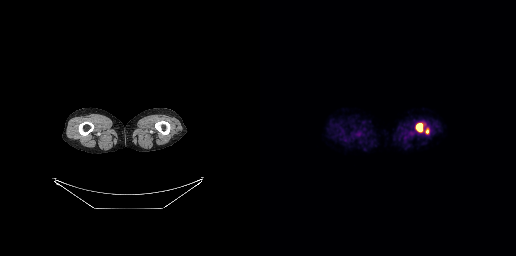
- Left: CT. Right: PSMA PET, same axial level, 18F tracer
- PET matrix 256×256, 2.7 mm in-plane voxel size
Findings: Coordinates are pixels of the whole 516×256 image, on the PET (right) panel. PSMA-avid tumor lesion bounding boxes (x1, y1, x2, y2): x1=416 y1=123 x2=422 y2=131 / x1=426 y1=129 x2=428 y2=133.